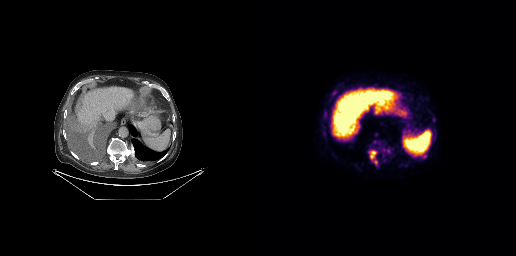
Technique: Paired axial CT (left) and PSMA PET (right), 18F-PSMA tracer. slice 175 of 299.
Findings: Coordinates are pixels of the whole 516×256 image, on the PET (right) panel. (showing 3 of 4 foci) PSMA-avid tumor lesion bounding box (x0, y0)-(x1, y1): (369, 150)-(377, 164). Small PSMA-avid foci (2 to 4 PET voxels across) near (center x, center y): (434, 119) / (325, 113).